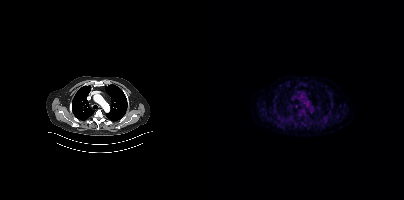
{"modality":"PSMA PET/CT","view":"axial","tracer":"18F","image_size":[404,200],"boxes_on":"pet_panel","coord_format":"x0,y0,x1,y1","lesion_bboxes":[],"small_foci_centers":[[296,106]]}